Two-panel axial: CT | PSMA PET, [18F]PSMA-1007 tracer. PET matrix 200×200, 4.1 mm in-plane voxel size.
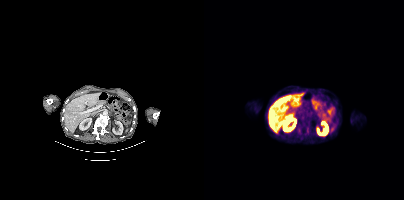
No PSMA-avid tumor lesions on this slice.